Left: CT. Right: PSMA PET, same axial level, [18F]PSMA-1007 tracer. Slice 229 of 383.
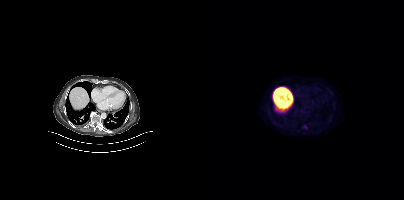
Coordinates are pixels of the whole 404×200 image, on the PET (right) panel. Small PSMA-avid focus (2 to 4 PET voxels across) near (center x, center y): (305, 127).